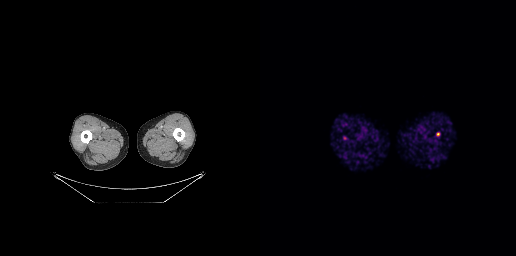
modality: PSMA PET/CT | tracer: 68Ga | view: axial | PET matrix: 256×256
Coordinates are pixels of the whole 516×256 image, on the PET (right) panel. PSMA-avid tumor lesion bounding box (x1, y1, x2, y2): x1=343 y1=136 x2=347 y2=139. Small PSMA-avid focus (2 to 4 PET voxels across) near (center x, center y): (437, 133).